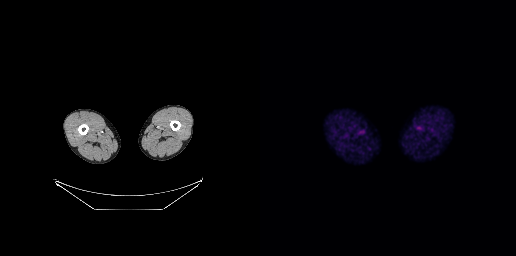
- Left: CT. Right: PSMA PET, same axial level, 18F-PSMA tracer
Findings: Negative for PSMA-avid disease on this slice.